- Two-panel axial: CT | PSMA PET, 18F tracer
- slice position z = -933 mm
- PET matrix 200×200, 4.1 mm in-plane voxel size
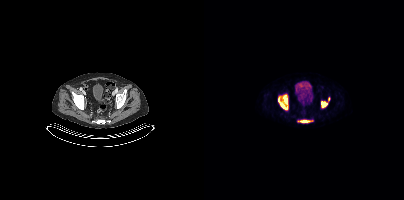
Findings: Coordinates are pixels of the whole 404×200 image, on the PET (right) panel. (showing 3 of 4 foci) PSMA-avid tumor lesion bounding boxes (x1, y1, x2, y2): x1=278 y1=95 x2=287 y2=109 / x1=321 y1=101 x2=327 y2=107 / x1=300 y1=120 x2=309 y2=122.